Paired axial CT (left) and PSMA PET (right), 18F-PSMA tracer. Acquired on GE Discovery 690.
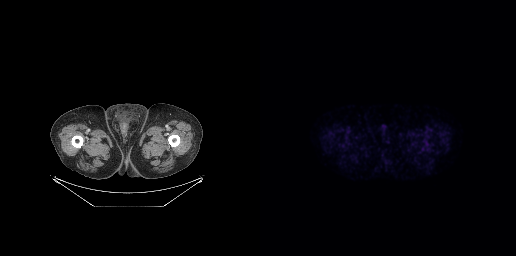
No PSMA-avid tumor lesions on this slice.